Technique: Paired axial CT (left) and PSMA PET (right), [18F]PSMA-1007 tracer. acquired on Siemens Biograph mCT Flow 20. slice position z = -848 mm.
Note: Privacy masking over the head, with the pixels inside a rectangle set to black.
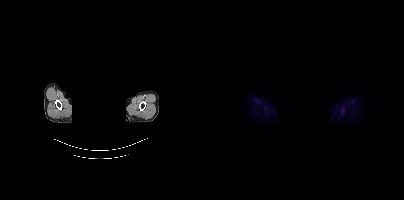
Findings: No PSMA-avid tumor lesions on this slice.